Left: CT. Right: PSMA PET, same axial level, 18F-PSMA tracer. PET matrix 200×200, 4.1 mm in-plane voxel size.
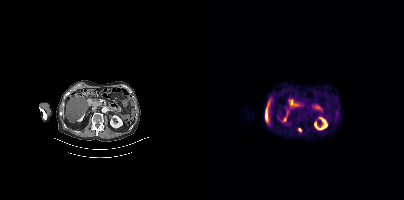
Coordinates are pixels of the whole 404×200 image, on the PET (right) panel. Small PSMA-avid focus (2 to 4 PET voxels across) near (center x, center y): (299, 129).